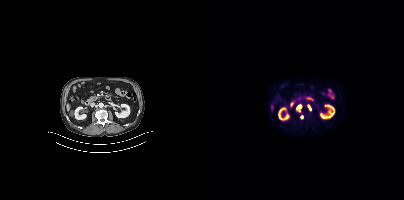
Coordinates are pixels of the whole 404×200 image, on the PET (right) panel. PSMA-avid tumor lesion bounding boxes (partial; 1 more focus not listed):
| # | x0 | y0 | x1 | y1 |
|---|---|---|---|---|
| 1 | 298 | 105 | 301 | 111 |
Small PSMA-avid foci (2 to 4 PET voxels across) near (center x, center y): (301, 117); (308, 106).
Two-panel axial: CT | PSMA PET, 18F-PSMA tracer. PET matrix 200×200, 4.1 mm in-plane voxel size.